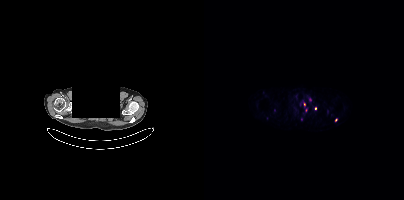
Findings: Coordinates are pixels of the whole 404×200 image, on the PET (right) panel. (showing 3 of 6 foci) Small PSMA-avid foci (2 to 4 PET voxels across) near (center x, center y): (310, 99), (315, 108), (304, 104).
- facial anatomy redacted by setting a rectangular region of the head to black
- Two-panel axial: CT | PSMA PET, 68Ga-PSMA tracer
- PET matrix 200×200, 4.1 mm in-plane voxel size